modality: PSMA PET/CT | tracer: 18F | view: axial
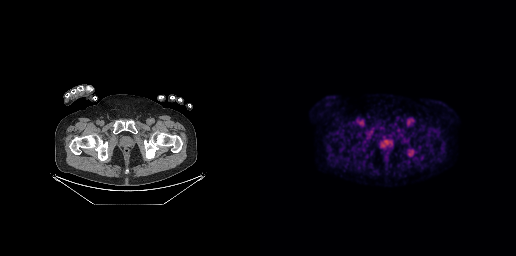
Coordinates are pixels of the whole 516×256 image, on the PET (right) panel. PSMA-avid tumor lesion bounding box (x0,y0,x1,y1): [407,149,414,156].